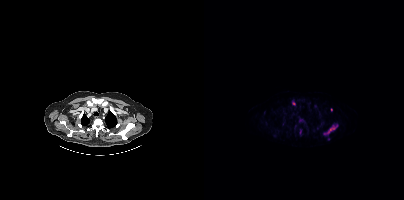
Technique: Two-panel axial: CT | PSMA PET, [18F]PSMA-1007 tracer. slice 430 of 508. PET matrix 200×200, 4.1 mm in-plane voxel size.
Findings: Coordinates are pixels of the whole 404×200 image, on the PET (right) panel. (showing 4 of 6 foci) PSMA-avid tumor lesion bounding box (x1, y1, x2, y2): x1=324 y1=124 x2=337 y2=134. Small PSMA-avid foci (2 to 4 PET voxels across) near (center x, center y): (293, 103) | (328, 138) | (331, 109).